de-identification: face masked with black rectangle | modality: PSMA PET/CT | tracer: 68Ga-PSMA | view: axial | PET matrix: 200×200
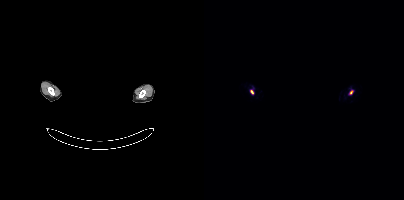
Coordinates are pixels of the whole 404×200 image, on the PET (right) panel. Small PSMA-avid foci (2 to 4 PET voxels across) near (center x, center y): (252, 91) / (351, 92).